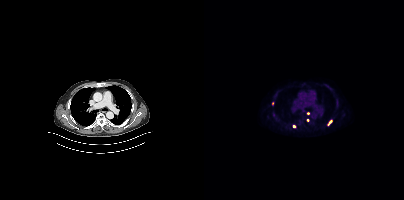
Coordinates are pixels of the whole 404×200 image, on the PET (right) panel. (showing 2 of 5 foci) PSMA-avid tumor lesion bounding box (x0,y0,x1,y1): [327,120,331,125]. Small PSMA-avid focus (2 to 4 PET voxels across) near (center x, center y): (294, 126).